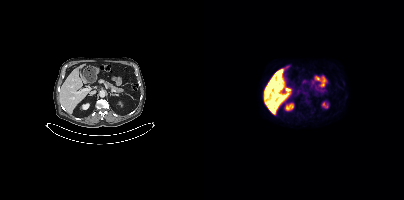
modality: PSMA PET/CT | tracer: [18F]PSMA-1007 | view: axial | PET matrix: 200×200
This slice has no annotated PSMA-avid lesion.